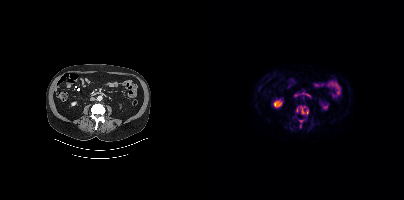
Coordinates are pixels of the whole 404×200 image, on the PET (right) panel. (showing 3 of 4 foci) PSMA-avid tumor lesion bounding boxes (x1, y1, x2, y2): x1=300 y1=106 x2=305 y2=113 / x1=306 y1=110 x2=308 y2=114. Small PSMA-avid focus (2 to 4 PET voxels across) near (center x, center y): (301, 120).